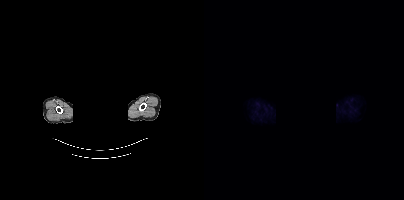
Technique: Paired axial CT (left) and PSMA PET (right), 18F-PSMA tracer. slice 407 of 452.
Note: Facial anatomy redacted by setting a rectangular region of the head to black.
Findings: Negative for PSMA-avid disease on this slice.